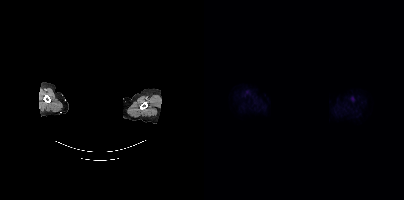
Left: CT. Right: PSMA PET, same axial level, 18F tracer. Acquired on Siemens Biograph mCT Flow 20. PET matrix 200×200, 4.1 mm in-plane voxel size. A rectangular block over the head has been blanked out for de-identification. No PSMA-avid tumor lesions on this slice.